Left: CT. Right: PSMA PET, same axial level, [68Ga]Ga-PSMA-11 tracer. Slice position z = -690 mm. PET matrix 168×168, 4.1 mm in-plane voxel size.
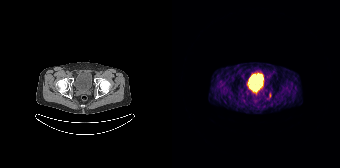
Only PSMA-avid lesion pieces thinner than 2 PET voxels on this slice (not listed).